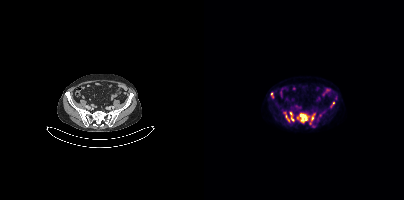
{"modality":"PSMA PET/CT","view":"axial","tracer":"18F","image_size":[404,200],"boxes_on":"pet_panel","coord_format":"x0,y0,x1,y1","partial":true,"lesion_bboxes":[[297,113,309,122],[290,112,294,121],[311,114,314,120],[285,115,289,121],[271,92,273,97],[331,102,334,107]],"small_foci_centers":[[284,112]]}